Two-panel axial: CT | PSMA PET, 68Ga tracer. Slice position z = -1484 mm. PET matrix 200×200, 4.1 mm in-plane voxel size.
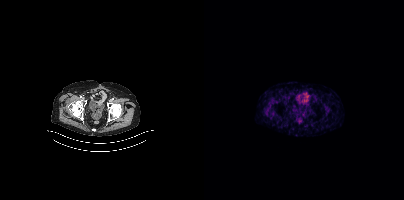
This slice has no annotated PSMA-avid lesion.